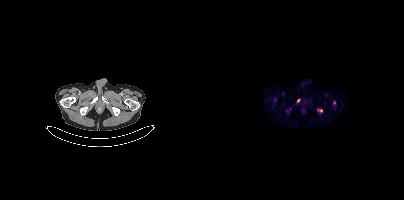
modality: PSMA PET/CT | tracer: [18F]PSMA-1007 | view: axial | PET matrix: 200×200
Coordinates are pixels of the whole 404×200 image, on the PET (right) panel. PSMA-avid tumor lesion bounding box (x0, y0)-(x1, y1): (317, 109)-(322, 112). Small PSMA-avid foci (2 to 4 PET voxels across) near (center x, center y): (298, 100) / (334, 103).